modality: PSMA PET/CT | tracer: 18F | view: axial
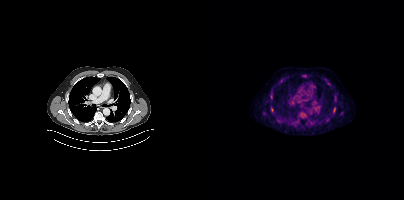
Coordinates are pixels of the whole 404×200 image, on the PET (right) panel. (showing 5 of 6 foci) PSMA-avid tumor lesion bounding boxes (x0, y0)-(x1, y1): (333, 107)-(335, 112) / (271, 107)-(273, 111). Small PSMA-avid foci (2 to 4 PET voxels across) near (center x, center y): (271, 96) / (328, 83) / (335, 100).